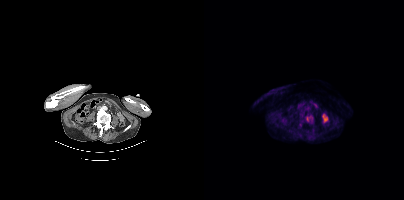
Coordinates are pixels of the whole 404×200 image, on the PET (right) panel. (showing 1 of 2 foci) PSMA-avid tumor lesion bounding box (x0,y0,x1,y1): [306,116,312,121].